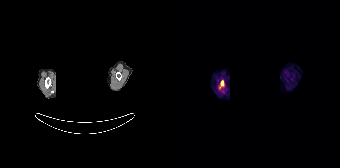
Findings: Coordinates are pixels of the whole 340×168 image, on the PET (right) panel. PSMA-avid tumor lesion bounding box (x0, y0)-(x1, y1): (219, 80)-(223, 89).
Technique: Paired axial CT (left) and PSMA PET (right), 68Ga-PSMA tracer. slice 148 of 165. PET matrix 168×168, 4.1 mm in-plane voxel size.
Note: The face region was removed for patient privacy by blanking a rectangle over the head.